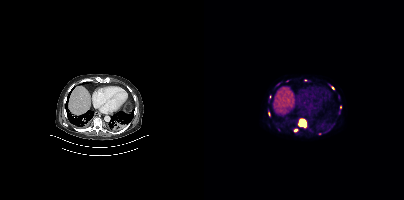
Technique: Left: CT. Right: PSMA PET, same axial level, [18F]PSMA-1007 tracer. slice 290 of 444. PET matrix 200×200, 4.1 mm in-plane voxel size.
Findings: Coordinates are pixels of the whole 404×200 image, on the PET (right) panel. (showing 5 of 8 foci) PSMA-avid tumor lesion bounding boxes (x0, y0)-(x1, y1): (298, 118)-(307, 128); (293, 128)-(298, 132). Small PSMA-avid foci (2 to 4 PET voxels across) near (center x, center y): (332, 87); (269, 113); (340, 106).